Two-panel axial: CT | PSMA PET, 18F tracer. Slice position z = -382 mm. PET matrix 200×200, 4.1 mm in-plane voxel size.
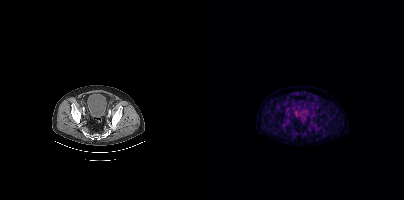
Negative for PSMA-avid disease on this slice.